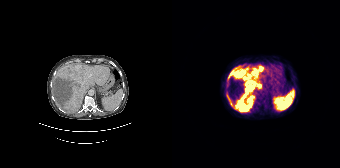
Coordinates are pixels of the whole 340×168 image, on the PET (right) panel. (showing 3 of 5 foci) PSMA-avid tumor lesion bounding boxes (x1, y1, x2, y2): x1=228 y1=65 x2=261 y2=112 / x1=227 y1=95 x2=232 y2=104. Small PSMA-avid focus (2 to 4 PET voxels across) near (center x, center y): (243, 70).